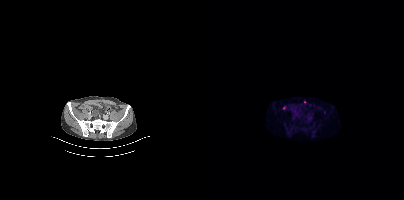
Coordinates are pixels of the whole 404×200 image, on the PET (right) panel. Small PSMA-avid focus (2 to 4 PET voxels across) near (center x, center y): (304, 102).
modality: PSMA PET/CT | tracer: [18F]PSMA-1007 | view: axial